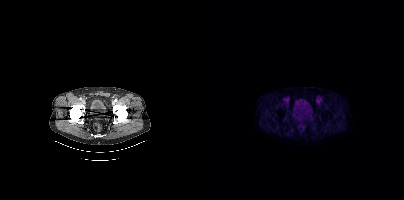
This slice has no annotated PSMA-avid lesion.